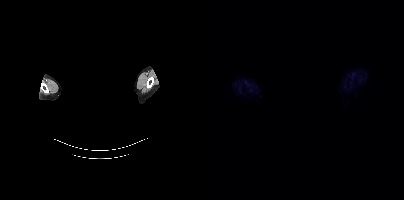
- privacy masking over the head, with the pixels inside a rectangle set to black
- Paired axial CT (left) and PSMA PET (right), 18F tracer
- acquired on Siemens Biograph mCT Flow 20
Findings: Negative for PSMA-avid disease on this slice.